Left: CT. Right: PSMA PET, same axial level, 18F-PSMA tracer. Slice 27 of 403. PET matrix 200×200, 4.1 mm in-plane voxel size.
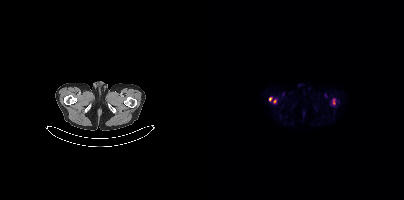
Coordinates are pixels of the whole 404×200 image, on the PET (right) panel. PSMA-avid tumor lesion bounding boxes (x1, y1, x2, y2): x1=269 y1=97 x2=272 y2=101; x1=333 y1=99 x2=335 y2=104; x1=273 y1=99 x2=276 y2=103.